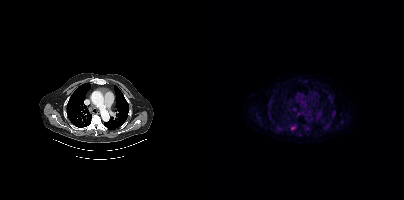
{"modality":"PSMA PET/CT","view":"axial","tracer":"18F","image_size":[404,200],"boxes_on":"pet_panel","coord_format":"x0,y0,x1,y1","lesion_bboxes":[[291,127,295,129]]}